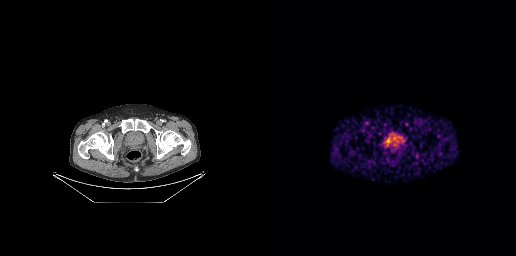
- Left: CT. Right: PSMA PET, same axial level, 68Ga-PSMA tracer
Findings: This slice has no annotated PSMA-avid lesion.